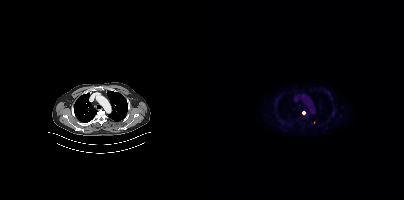
Coordinates are pixels of the whole 404×200 image, on the PET (right) panel. Small PSMA-avid focus (2 to 4 PET voxels across) near (center x, center y): (303, 112).
modality: PSMA PET/CT | tracer: [18F]PSMA-1007 | view: axial | PET matrix: 200×200